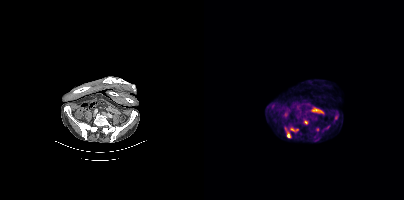
{"modality":"PSMA PET/CT","view":"axial","tracer":"18F","image_size":[404,200],"boxes_on":"pet_panel","coord_format":"x0,y0,x1,y1","lesion_bboxes":[[285,128,290,137],[290,128,298,132],[324,125,329,129],[304,121,308,124]],"small_foci_centers":[[336,117],[317,129],[273,104]]}